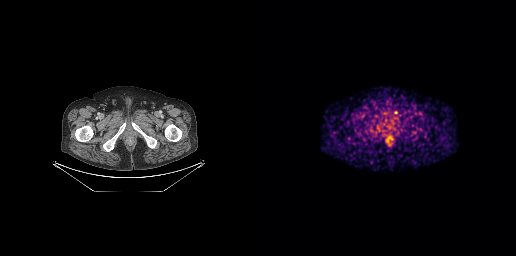
Technique: Left: CT. Right: PSMA PET, same axial level, 68Ga tracer. acquired on GE Discovery 690. PET matrix 256×256, 2.7 mm in-plane voxel size.
Findings: This slice has no annotated PSMA-avid lesion.